Face de-identified by blanking a block of the head.
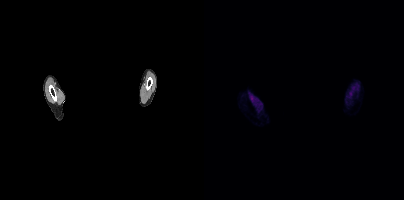
This slice has no annotated PSMA-avid lesion.